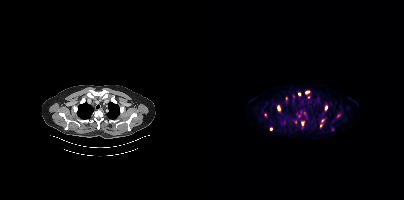
Technique: Two-panel axial: CT | PSMA PET, [18F]PSMA-1007 tracer. acquired on Siemens Biograph mCT Flow 20.
Findings: Coordinates are pixels of the whole 404×200 image, on the PET (right) panel. (showing 10 of 12 foci) PSMA-avid tumor lesion bounding boxes (x1, y1, x2, y2): x1=277 y1=106 x2=280 y2=110; x1=325 y1=105 x2=327 y2=110; x1=305 y1=91 x2=309 y2=93. Small PSMA-avid foci (2 to 4 PET voxels across) near (center x, center y): (322, 120); (299, 94); (321, 125); (271, 129); (308, 97); (302, 123); (338, 115).